Two-panel axial: CT | PSMA PET, 18F-PSMA tracer. PET matrix 200×200, 4.1 mm in-plane voxel size.
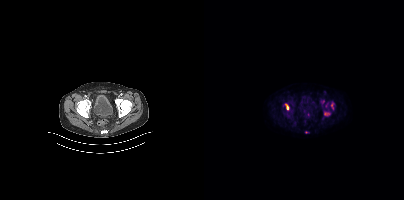
Coordinates are pixels of the whole 404×200 image, on the PET (right) panel. (showing 4 of 6 foci) PSMA-avid tumor lesion bounding boxes (x0, y0)-(x1, y1): (285, 104)-(289, 109); (324, 113)-(329, 115). Small PSMA-avid foci (2 to 4 PET voxels across) near (center x, center y): (331, 105); (306, 132).